Technique: Two-panel axial: CT | PSMA PET, [68Ga]Ga-PSMA-11 tracer.
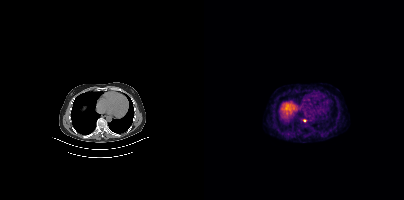
Findings: Coordinates are pixels of the whole 404×200 image, on the PET (right) panel. Small PSMA-avid focus (2 to 4 PET voxels across) near (center x, center y): (304, 120).